- Left: CT. Right: PSMA PET, same axial level, 18F tracer
- acquired on Siemens Biograph mCT Flow 20
- PET matrix 200×200, 4.1 mm in-plane voxel size
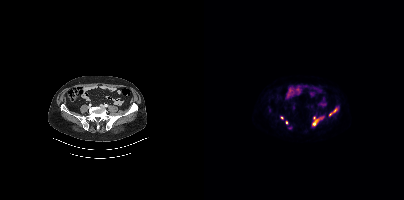
Findings: Coordinates are pixels of the whole 404×200 image, on the PET (right) panel. (showing 4 of 5 foci) PSMA-avid tumor lesion bounding boxes (x1, y1, x2, y2): x1=312 y1=115 x2=324 y2=125 | x1=329 y1=106 x2=338 y2=115. Small PSMA-avid foci (2 to 4 PET voxels across) near (center x, center y): (286, 122) | (282, 117).